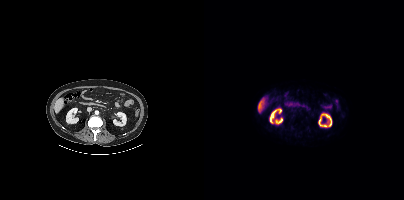
- Two-panel axial: CT | PSMA PET, 18F tracer
- slice position z = -774 mm
- PET matrix 200×200, 4.1 mm in-plane voxel size
Findings: No PSMA-avid tumor lesions on this slice.